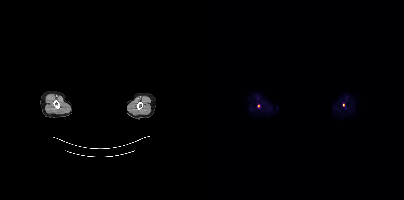
{"modality":"PSMA PET/CT","view":"axial","tracer":"18F-PSMA","image_size":[404,200],"boxes_on":"pet_panel","coord_format":"x0,y0,x1,y1","partial":true,"lesion_bboxes":[],"small_foci_centers":[[343,104]],"de-identification":"face masked with black rectangle"}